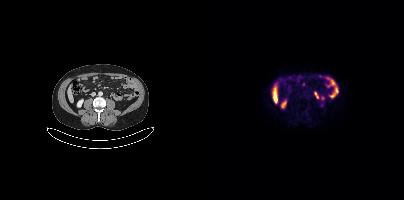
Left: CT. Right: PSMA PET, same axial level, [18F]PSMA-1007 tracer. Slice position z = -600 mm. Negative for PSMA-avid disease on this slice.